- Two-panel axial: CT | PSMA PET, 18F tracer
- acquired on Siemens Biograph mCT Flow 20
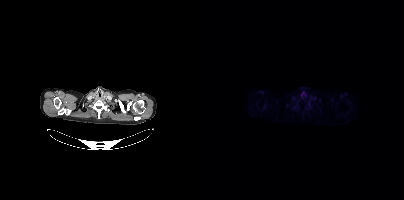
Findings: This slice has no annotated PSMA-avid lesion.